Paired axial CT (left) and PSMA PET (right), [68Ga]Ga-PSMA-11 tracer. PET matrix 200×200, 4.1 mm in-plane voxel size.
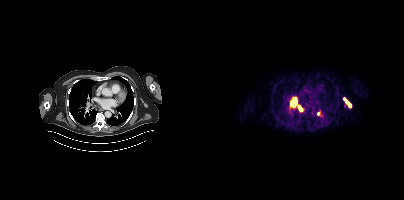
Coordinates are pixels of the whole 404×200 image, on the PET (right) panel. (showing 4 of 5 foci) PSMA-avid tumor lesion bounding boxes (x0, y0)-(x1, y1): (344, 98)-(351, 107) / (291, 98)-(296, 106) / (298, 106)-(302, 110). Small PSMA-avid focus (2 to 4 PET voxels across) near (center x, center y): (318, 113).